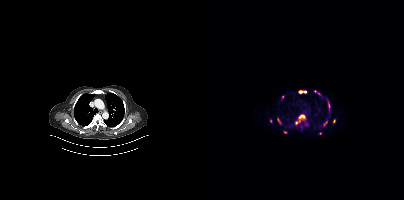
{"modality":"PSMA PET/CT","view":"axial","tracer":"[68Ga]Ga-PSMA-11","image_size":[404,200],"boxes_on":"pet_panel","coord_format":"x0,y0,x1,y1","partial":true,"lesion_bboxes":[[295,120,300,124],[323,121,327,125],[299,115,304,118],[277,118,281,123],[305,121,308,125]],"small_foci_centers":[[300,91],[329,109],[334,121],[285,132],[305,91],[328,103]]}